Left: CT. Right: PSMA PET, same axial level, 18F-PSMA tracer. Slice position z = -1343 mm. PET matrix 200×200, 4.1 mm in-plane voxel size.
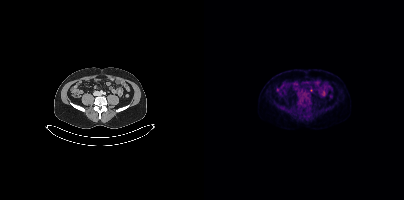
Only PSMA-avid lesion pieces thinner than 2 PET voxels on this slice (not listed).